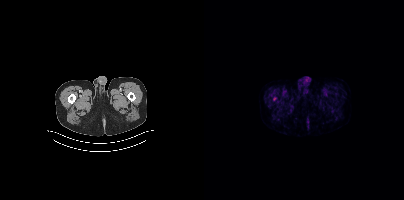
Technique: Paired axial CT (left) and PSMA PET (right), [18F]PSMA-1007 tracer. slice position z = -1546 mm. PET matrix 200×200, 4.1 mm in-plane voxel size.
Findings: Coordinates are pixels of the whole 404×200 image, on the PET (right) panel. Small PSMA-avid focus (2 to 4 PET voxels across) near (center x, center y): (274, 98).